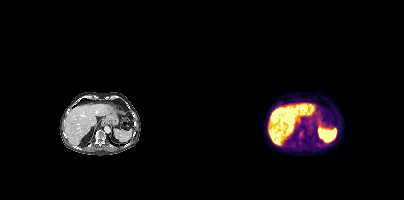
- Two-panel axial: CT | PSMA PET, 18F tracer
- slice position z = -98 mm
- PET matrix 200×200, 4.1 mm in-plane voxel size
Findings: Coordinates are pixels of the whole 404×200 image, on the PET (right) panel. Small PSMA-avid foci (2 to 4 PET voxels across) near (center x, center y): (300, 133) / (299, 143).